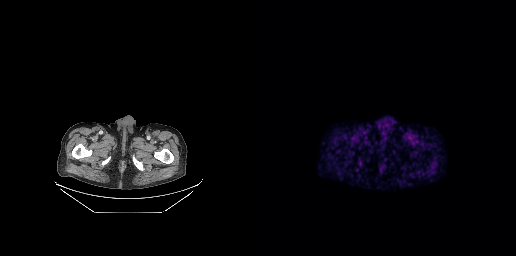
Findings: No PSMA-avid tumor lesions on this slice.
Technique: Left: CT. Right: PSMA PET, same axial level, 68Ga tracer. PET matrix 256×256, 2.7 mm in-plane voxel size.